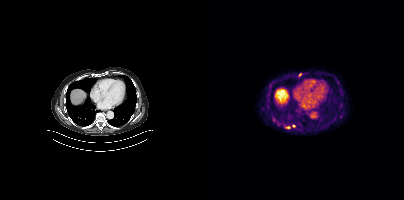
Coordinates are pixels of the whole 404×200 image, on the PET (right) panel. PSMA-avid tumor lesion bounding box (x0,y0,x1,y1): [285,126,290,128]. Small PSMA-avid foci (2 to 4 PET voxels across) near (center x, center y): (293, 126) (273, 119) (299, 74).